Technique: Paired axial CT (left) and PSMA PET (right), 18F tracer. PET matrix 256×256, 2.7 mm in-plane voxel size.
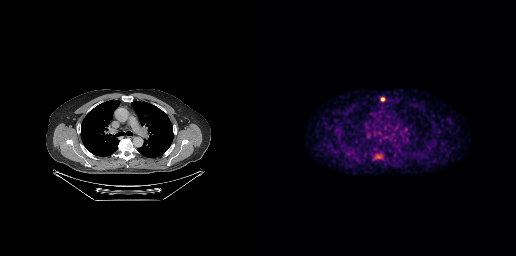
Findings: Coordinates are pixels of the whole 516×256 image, on the PET (right) panel. Small PSMA-avid focus (2 to 4 PET voxels across) near (center x, center y): (382, 99).